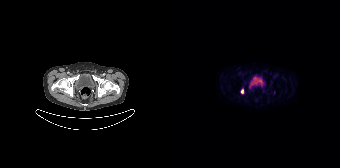
Technique: Two-panel axial: CT | PSMA PET, [18F]PSMA-1007 tracer. PET matrix 168×168, 4.1 mm in-plane voxel size.
Findings: Coordinates are pixels of the whole 340×168 image, on the PET (right) panel. (showing 1 of 2 foci) PSMA-avid tumor lesion bounding box (x0,y0,x1,y1): [241,89,243,93].